modality: PSMA PET/CT | tracer: [18F]PSMA-1007 | view: axial | PET matrix: 200×200
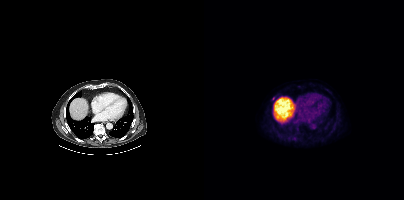
Coordinates are pixels of the whole 404×200 image, on the PET (right) panel. Small PSMA-avid focus (2 to 4 PET voxels across) near (center x, center y): (273, 98).